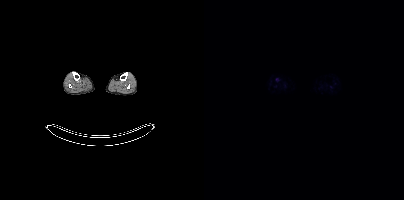
{"modality":"PSMA PET/CT","view":"axial","tracer":"18F","image_size":[404,200],"boxes_on":"pet_panel","coord_format":"x0,y0,x1,y1","psma_avid_lesions":false}